modality: PSMA PET/CT | tracer: [18F]PSMA-1007 | view: axial | PET matrix: 200×200
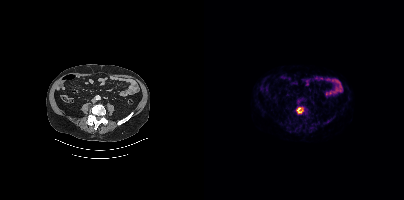
Coordinates are pixels of the whole 404×200 image, on the PET (right) panel. PSMA-avid tumor lesion bounding box (x0, y0)-(x1, y1): (296, 107)-(303, 113).